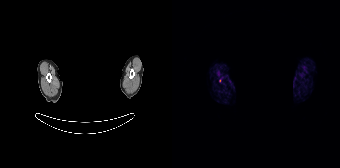
- Two-panel axial: CT | PSMA PET, 68Ga-PSMA tracer
- slice position z = -144 mm
- PET matrix 168×168, 4.1 mm in-plane voxel size
- privacy masking over the head, with the pixels inside a rectangle set to black
Findings: Coordinates are pixels of the whole 340×168 image, on the PET (right) panel. Small PSMA-avid focus (2 to 4 PET voxels across) near (center x, center y): (219, 80).